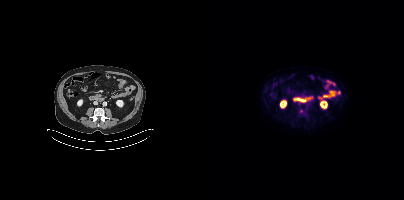
Only PSMA-avid lesion pieces thinner than 2 PET voxels on this slice (not listed).